modality: PSMA PET/CT | tracer: [18F]PSMA-1007 | view: axial
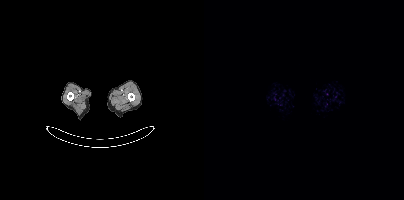
This slice has no annotated PSMA-avid lesion.